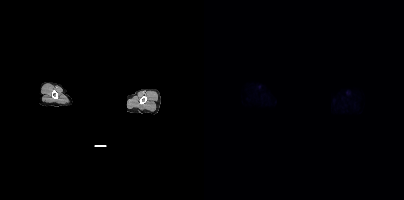
A rectangular block over the head has been blanked out for de-identification. Paired axial CT (left) and PSMA PET (right), 18F-PSMA tracer. Slice 395 of 431. This slice has no annotated PSMA-avid lesion.